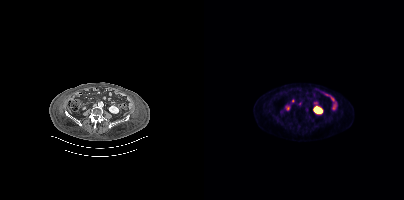
No tumor lesions annotated on this slice. Paired axial CT (left) and PSMA PET (right), 18F-PSMA tracer. Acquired on Siemens Biograph mCT Flow 20.